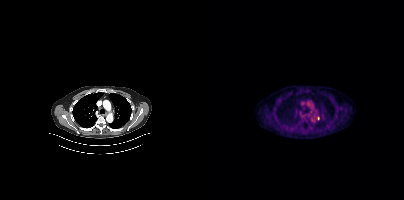
Coordinates are pixels of the whole 404×200 image, on the PET (right) panel. (showing 1 of 2 foci) Small PSMA-avid focus (2 to 4 PET voxels across) near (center x, center y): (318, 118).